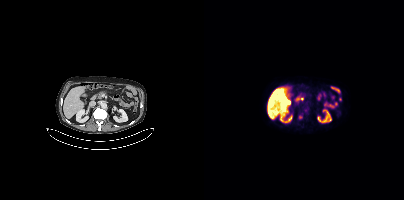
modality: PSMA PET/CT | tracer: 18F-PSMA | view: axial
Coordinates are pixels of the whole 404×200 image, on the PET (right) panel. Small PSMA-avid focus (2 to 4 PET voxels across) near (center x, center y): (300, 116).